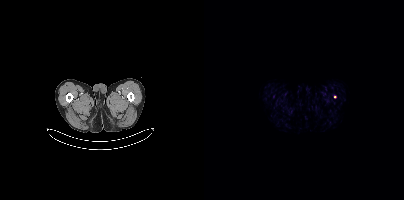
{"modality":"PSMA PET/CT","view":"axial","tracer":"18F-PSMA","image_size":[404,200],"boxes_on":"pet_panel","coord_format":"x0,y0,x1,y1","lesion_bboxes":[],"small_foci_centers":[[334,96]]}